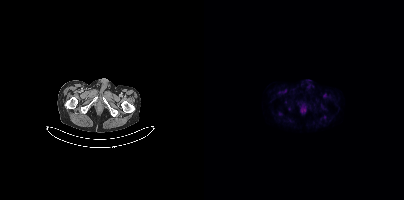
{"modality":"PSMA PET/CT","view":"axial","tracer":"[18F]PSMA-1007","image_size":[404,200],"boxes_on":"pet_panel","coord_format":"x0,y0,x1,y1","psma_avid_lesions":false}